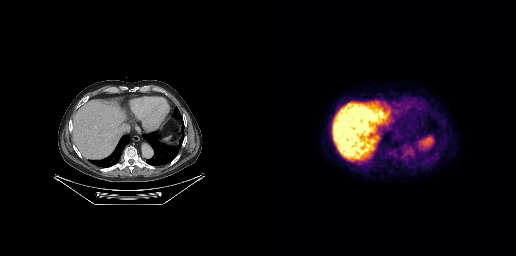
No tumor lesions annotated on this slice.
modality: PSMA PET/CT | tracer: 18F-PSMA | view: axial